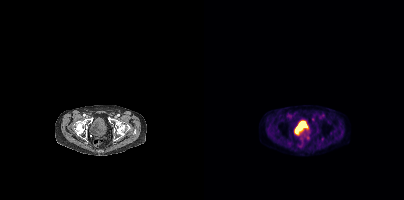
{"modality":"PSMA PET/CT","view":"axial","tracer":"18F-PSMA","image_size":[404,200],"boxes_on":"pet_panel","coord_format":"x0,y0,x1,y1","partial":true,"lesion_bboxes":[],"small_foci_centers":[[307,137],[313,119],[322,139],[304,135]]}